Paired axial CT (left) and PSMA PET (right), 18F-PSMA tracer.
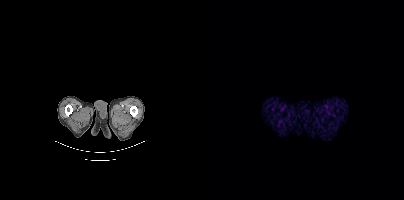
No tumor lesions annotated on this slice.